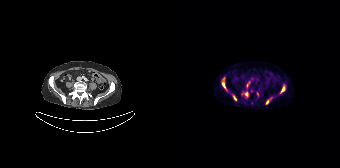
- Two-panel axial: CT | PSMA PET, 68Ga tracer
- acquired on Siemens Biograph 64-4R TruePoint
- slice 65 of 165
- PET matrix 168×168, 4.1 mm in-plane voxel size
Findings: Coordinates are pixels of the whole 340×168 image, on the PET (right) panel. (showing 8 of 9 foci) PSMA-avid tumor lesion bounding boxes (x1, y1, x2, y2): x1=221 y1=77 x2=226 y2=89 | x1=242 y1=91 x2=248 y2=97 | x1=280 y1=85 x2=285 y2=93 | x1=266 y1=97 x2=271 y2=104 | x1=233 y1=95 x2=236 y2=100 | x1=256 y1=92 x2=259 y2=96. Small PSMA-avid foci (2 to 4 PET voxels across) near (center x, center y): (251, 89) | (247, 85).